Left: CT. Right: PSMA PET, same axial level, 18F-PSMA tracer. Slice position z = -1310 mm.
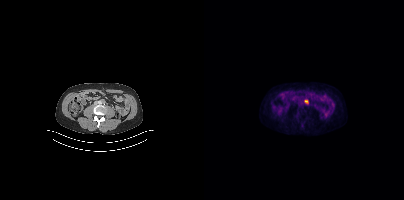
Coordinates are pixels of the whole 404×200 image, on the PET (right) panel. Small PSMA-avid focus (2 to 4 PET voxels across) near (center x, center y): (306, 101).